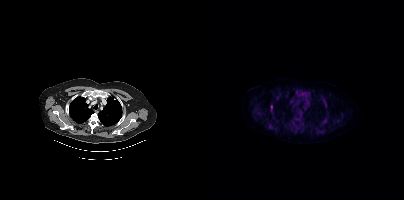
Technique: Paired axial CT (left) and PSMA PET (right), 18F-PSMA tracer. slice 363 of 462.
Findings: Coordinates are pixels of the whole 404×200 image, on the PET (right) panel. PSMA-avid tumor lesion bounding box (x0,y0,x1,y1): [271,105,272,111].